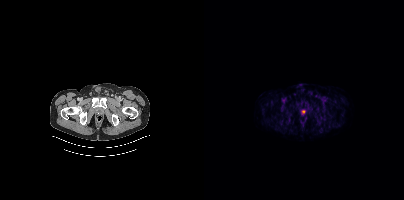
{"image_size":[404,200],"boxes_on":"pet_panel","coord_format":"x0,y0,x1,y1","lesion_bboxes":[[301,110,305,113]],"modality":"PSMA PET/CT","view":"axial","tracer":"18F-PSMA"}